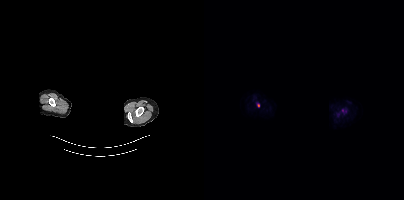
{"modality":"PSMA PET/CT","view":"axial","tracer":"[18F]PSMA-1007","image_size":[404,200],"boxes_on":"pet_panel","coord_format":"x0,y0,x1,y1","deidentification":"face masked with black rectangle","lesion_bboxes":[],"small_foci_centers":[[258,105]]}